Two-panel axial: CT | PSMA PET, 18F tracer. Slice position z = -529 mm.
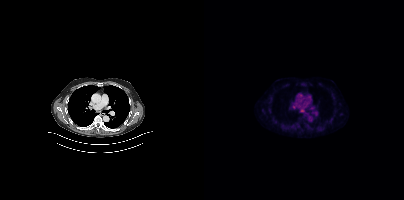
This slice has no annotated PSMA-avid lesion.